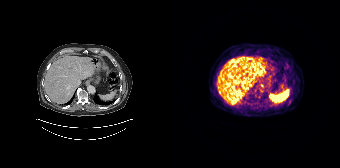
{"image_size":[340,168],"boxes_on":"pet_panel","coord_format":"x0,y0,x1,y1","psma_avid_lesions":false,"modality":"PSMA PET/CT","view":"axial","tracer":"68Ga"}